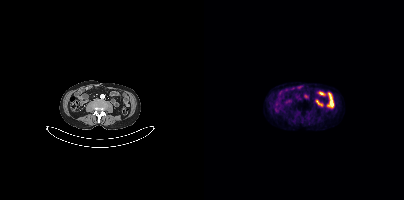
Two-panel axial: CT | PSMA PET, [18F]PSMA-1007 tracer. Acquired on Siemens Biograph mCT Flow 20. PET matrix 200×200, 4.1 mm in-plane voxel size. Negative for PSMA-avid disease on this slice.